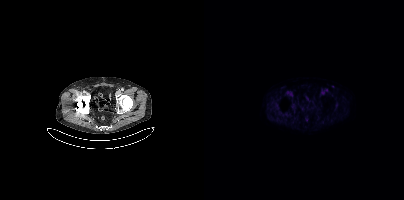
{"modality":"PSMA PET/CT","view":"axial","tracer":"[18F]PSMA-1007","image_size":[404,200],"boxes_on":"pet_panel","coord_format":"x0,y0,x1,y1","psma_avid_lesions":false}